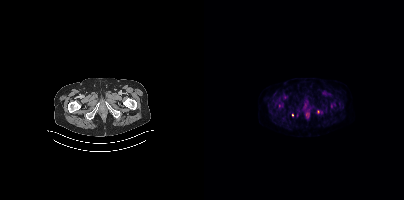
modality: PSMA PET/CT | tracer: [18F]PSMA-1007 | view: axial | PET matrix: 200×200
Coordinates are pixels of the whole 404×200 image, on the PET (right) panel. (showing 3 of 4 foci) Small PSMA-avid foci (2 to 4 PET voxels across) near (center x, center y): (318, 111) (292, 114) (331, 105).